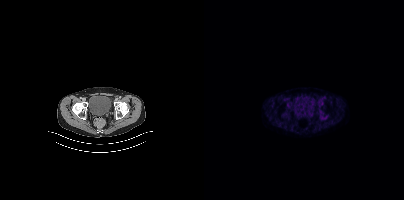
Findings: This slice has no annotated PSMA-avid lesion.
- Left: CT. Right: PSMA PET, same axial level, 18F tracer
- PET matrix 200×200, 4.1 mm in-plane voxel size